- Paired axial CT (left) and PSMA PET (right), 18F tracer
- slice position z = -790 mm
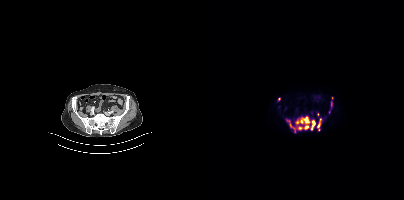
Findings: Coordinates are pixels of the whole 404×200 image, on the PET (right) panel. (showing 8 of 9 foci) PSMA-avid tumor lesion bounding boxes (x1, y1, x2, y2): x1=295 y1=117 x2=310 y2=129; x1=311 y1=120 x2=315 y2=130; x1=287 y1=120 x2=295 y2=132; x1=317 y1=118 x2=321 y2=130; x1=331 y1=102 x2=332 y2=106. Small PSMA-avid foci (2 to 4 PET voxels across) near (center x, center y): (279, 99); (317, 114); (332, 97).